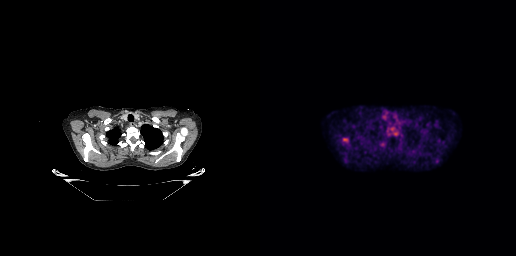
{"image_size":[516,256],"boxes_on":"pet_panel","coord_format":"x0,y0,x1,y1","partial":true,"lesion_bboxes":[[390,127,398,135],[342,138,348,143]],"small_foci_centers":[[387,129]],"modality":"PSMA PET/CT","view":"axial","tracer":"18F-PSMA"}